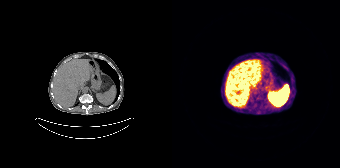
{"modality":"PSMA PET/CT","view":"axial","tracer":"68Ga","image_size":[340,168],"boxes_on":"pet_panel","coord_format":"x0,y0,x1,y1","psma_avid_lesions":false}